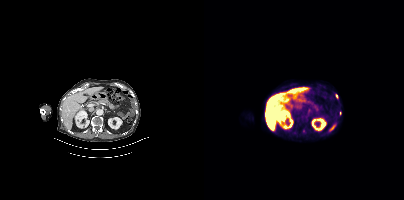
Two-panel axial: CT | PSMA PET, 18F tracer. Slice position z = 16 mm. PET matrix 200×200, 4.1 mm in-plane voxel size. Coordinates are pixels of the whole 404×200 image, on the PET (right) panel. PSMA-avid tumor lesion bounding box (x0,y0,x1,y1): [335,94,338,98]. Small PSMA-avid focus (2 to 4 PET voxels across) near (center x, center y): (340, 113).